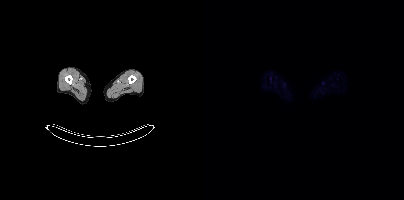
No tumor lesions annotated on this slice.